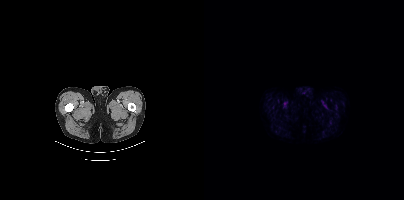
This slice has no annotated PSMA-avid lesion.